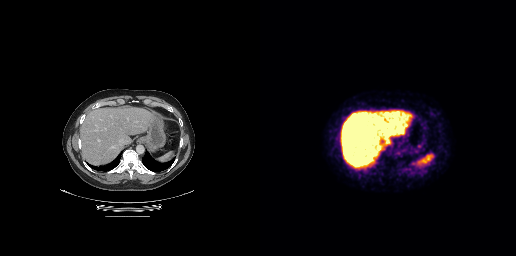
{"modality":"PSMA PET/CT","view":"axial","tracer":"[18F]PSMA-1007","image_size":[516,256],"boxes_on":"pet_panel","coord_format":"x0,y0,x1,y1","psma_avid_lesions":false}